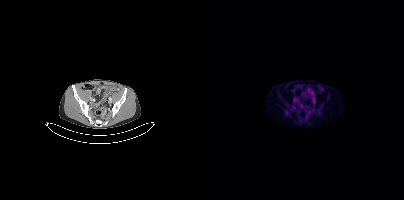
Paired axial CT (left) and PSMA PET (right), [18F]PSMA-1007 tracer. Acquired on Siemens Biograph mCT Flow 20. Slice position z = 1259 mm. PET matrix 200×200, 4.1 mm in-plane voxel size.
Coordinates are pixels of the whole 404×200 image, on the PET (right) panel. PSMA-avid tumor lesion bounding boxes:
| # | x0 | y0 | x1 | y1 |
|---|---|---|---|---|
| 1 | 285 | 110 | 289 | 115 |